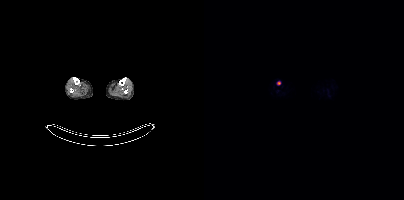
{"modality":"PSMA PET/CT","view":"axial","tracer":"[18F]PSMA-1007","image_size":[404,200],"boxes_on":"pet_panel","coord_format":"x0,y0,x1,y1","lesion_bboxes":[],"small_foci_centers":[[278,82]]}